Two-panel axial: CT | PSMA PET, 18F tracer. Acquired on Siemens Biograph mCT Flow 20. Slice position z = -1190 mm. PET matrix 200×200, 4.1 mm in-plane voxel size.
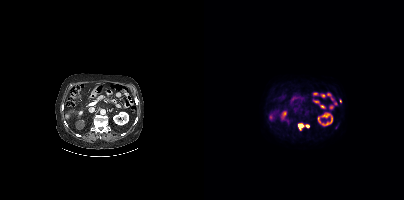
Coordinates are pixels of the whole 404×200 image, on the PET (right) panel. PSMA-avid tumor lesion bounding box (x0,y0,x1,y1): [298,124,309,128].